Technique: Paired axial CT (left) and PSMA PET (right), 18F-PSMA tracer. PET matrix 200×200, 4.1 mm in-plane voxel size.
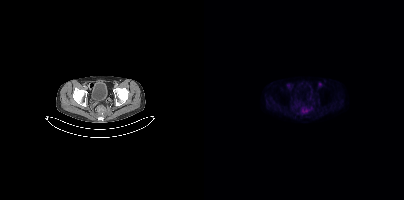
Findings: Coordinates are pixels of the whole 404×200 image, on the PET (right) panel. PSMA-avid tumor lesion bounding box (x0,y0,x1,y1): [302,108,308,112].